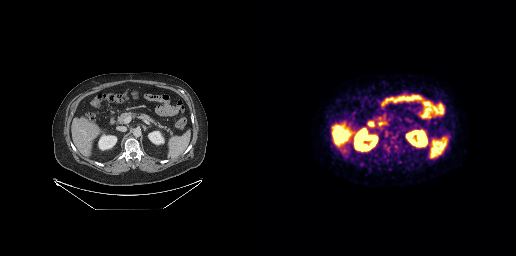
Only PSMA-avid lesion pieces thinner than 2 PET voxels on this slice (not listed).